modality: PSMA PET/CT | tracer: 18F-PSMA | view: axial | PET matrix: 256×256
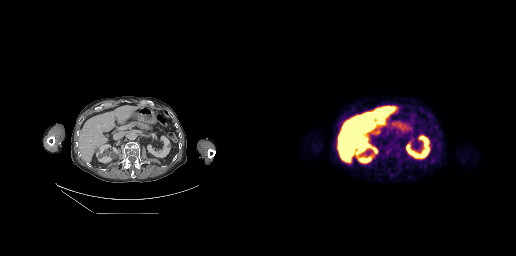
No PSMA-avid tumor lesions on this slice.